modality: PSMA PET/CT | tracer: 18F-PSMA | view: axial
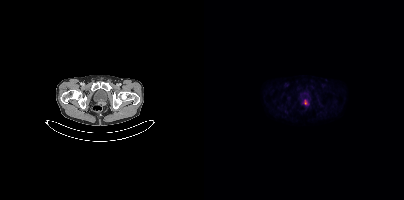
Coordinates are pixels of the whole 404×200 image, on the PET (right) panel. PSMA-avid tumor lesion bounding box (x0,y0,x1,y1): [304,100,307,104].